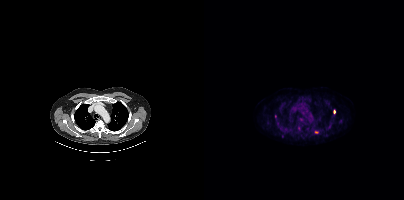
Technique: Paired axial CT (left) and PSMA PET (right), [18F]PSMA-1007 tracer. slice position z = -1069 mm.
Findings: Coordinates are pixels of the whole 404×200 image, on the PET (right) panel. (showing 2 of 3 foci) Small PSMA-avid foci (2 to 4 PET voxels across) near (center x, center y): (334, 111); (298, 128).